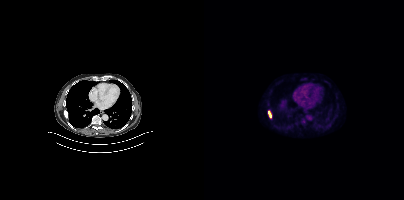
Coordinates are pixels of the whole 404×200 image, on the PET (right) panel. PSMA-avid tumor lesion bounding box (x1, y1, x2, y2): x1=268 y1=111 x2=271 y2=117.
modality: PSMA PET/CT | tracer: 18F | view: axial | PET matrix: 200×200